Paired axial CT (left) and PSMA PET (right), 18F-PSMA tracer. Acquired on Siemens Biograph mCT Flow 20. Slice position z = -798 mm.
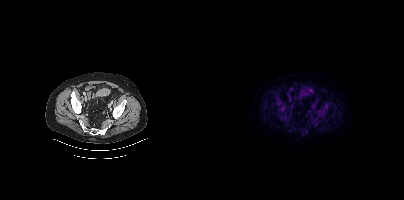
This slice has no annotated PSMA-avid lesion.